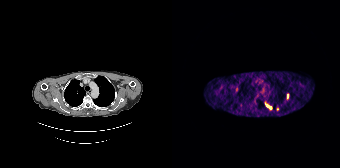
Left: CT. Right: PSMA PET, same axial level, [68Ga]Ga-PSMA-11 tracer. Acquired on Siemens Biograph 64-4R TruePoint. Slice position z = -214 mm. PET matrix 168×168, 4.1 mm in-plane voxel size.
Coordinates are pixels of the whole 340×168 image, on the PET (right) panel. PSMA-avid tumor lesion bounding boxes (partial; 1 more focus not listed):
| # | x0 | y0 | x1 | y1 |
|---|---|---|---|---|
| 1 | 266 | 104 | 271 | 109 |
| 2 | 287 | 94 | 288 | 98 |
Small PSMA-avid focus (2 to 4 PET voxels across) near (center x, center y): (236, 89).